Paired axial CT (left) and PSMA PET (right), 18F-PSMA tracer. Acquired on Siemens Biograph mCT Flow 20. Slice position z = -1394 mm. PET matrix 200×200, 4.1 mm in-plane voxel size.
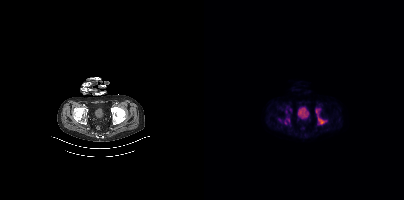
Coordinates are pixels of the whole 404×200 image, on the PET (right) panel. PSMA-avid tumor lesion bounding boxes (partial; 1 more focus not listed):
| # | x0 | y0 | x1 | y1 |
|---|---|---|---|---|
| 1 | 315 | 108 | 326 | 124 |
| 2 | 284 | 118 | 289 | 124 |
Small PSMA-avid focus (2 to 4 PET voxels across) near (center x, center y): (279, 119).